- Left: CT. Right: PSMA PET, same axial level, 68Ga tracer
- slice 160 of 195
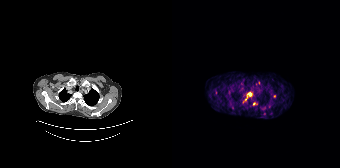
Findings: Coordinates are pixels of the whole 340×168 image, on the PET (right) panel. PSMA-avid tumor lesion bounding box (x1, y1, x2, y2): x1=247 y1=92 x2=251 y2=95. Small PSMA-avid foci (2 to 4 PET voxels across) near (center x, center y): (254, 103) / (274, 96) / (243, 101).